- Left: CT. Right: PSMA PET, same axial level, [18F]PSMA-1007 tracer
- PET matrix 200×200, 4.1 mm in-plane voxel size
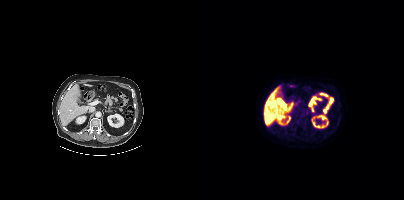
Findings: Negative for PSMA-avid disease on this slice.